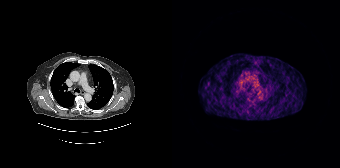
modality: PSMA PET/CT | tracer: 68Ga | view: axial | PET matrix: 168×168
No PSMA-avid tumor lesions on this slice.